de-identification: rectangular block over head set to black | modality: PSMA PET/CT | tracer: 18F-PSMA | view: axial
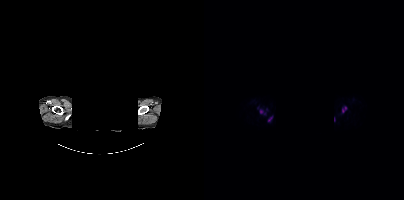
Coordinates are pixels of the whole 404×200 image, on the PET (right) panel. (showing 4 of 5 foci) PSMA-avid tumor lesion bounding boxes (x0,y0,x1,y1): [259,109,265,114] [342,106,346,112] [268,116,272,121] [334,117,335,121].